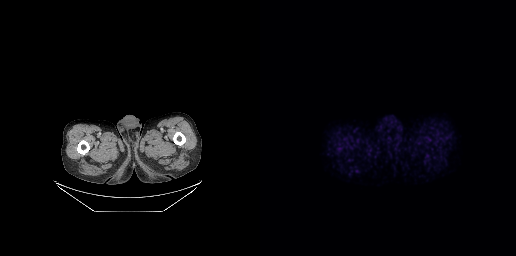
Findings: No tumor lesions annotated on this slice.
Technique: Paired axial CT (left) and PSMA PET (right), 18F-PSMA tracer. acquired on GE Discovery 690.